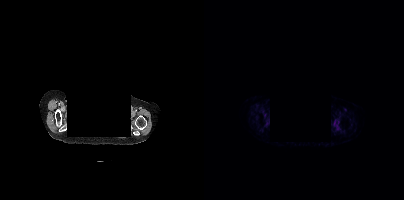
{"image_size":[404,200],"boxes_on":"pet_panel","coord_format":"x0,y0,x1,y1","psma_avid_lesions":false,"deidentification":"privacy mask over head","modality":"PSMA PET/CT","view":"axial","tracer":"[68Ga]Ga-PSMA-11"}